- Left: CT. Right: PSMA PET, same axial level, 18F tracer
- PET matrix 200×200, 4.1 mm in-plane voxel size
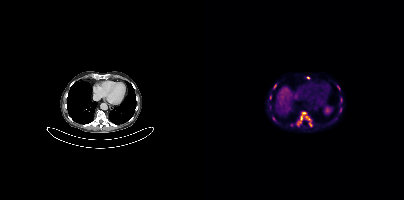
Findings: Coordinates are pixels of the whole 404×200 image, on the PET (right) panel. (showing 6 of 8 foci) PSMA-avid tumor lesion bounding boxes (x0,y0,x1,y1): [297,112,312,126]; [274,84,276,88]. Small PSMA-avid foci (2 to 4 PET voxels across) near (center x, center y): (308, 77); (270, 97); (273, 118); (340, 109).